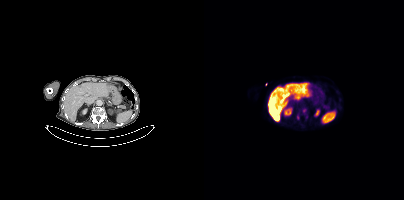
Paired axial CT (left) and PSMA PET (right), 18F-PSMA tracer. PET matrix 200×200, 4.1 mm in-plane voxel size. Coordinates are pixels of the whole 404×200 image, on the PET (right) panel. (showing 1 of 3 foci) PSMA-avid tumor lesion bounding box (x0,y0,x1,y1): [297,115,299,119].